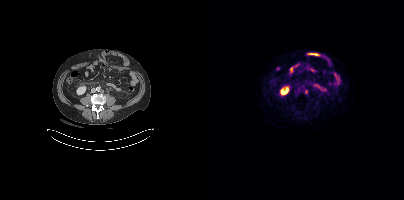
Coordinates are pixels of the whole 404×200 image, on the PET (right) panel. PSMA-avid tumor lesion bounding box (x0, y0)-(x1, y1): (304, 89)-(307, 93). Two-panel axial: CT | PSMA PET, [18F]PSMA-1007 tracer. Slice position z = -541 mm. PET matrix 200×200, 4.1 mm in-plane voxel size.